Paired axial CT (left) and PSMA PET (right), [18F]PSMA-1007 tracer. Acquired on Siemens Biograph mCT Flow 20. Slice 172 of 393. PET matrix 200×200, 4.1 mm in-plane voxel size.
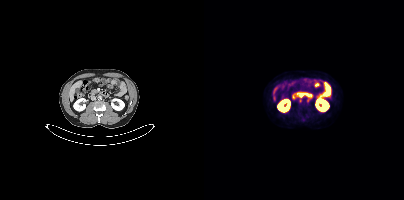
Negative for PSMA-avid disease on this slice.